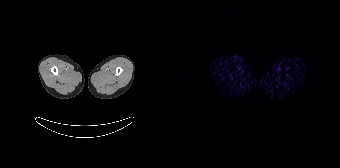
{"modality":"PSMA PET/CT","view":"axial","tracer":"[68Ga]Ga-PSMA-11","image_size":[340,168],"boxes_on":"pet_panel","coord_format":"x0,y0,x1,y1","psma_avid_lesions":false}